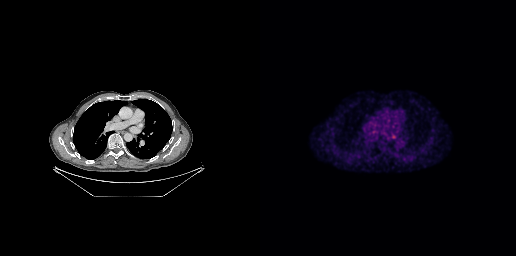
Paired axial CT (left) and PSMA PET (right), 18F tracer. Slice 218 of 299. PET matrix 256×256, 2.7 mm in-plane voxel size.
Coordinates are pixels of the whole 516×256 image, on the PET (right) panel. PSMA-avid tumor lesion bounding boxes:
| # | x0 | y0 | x1 | y1 |
|---|---|---|---|---|
| 1 | 391 | 134 | 396 | 139 |
| 2 | 366 | 125 | 370 | 129 |